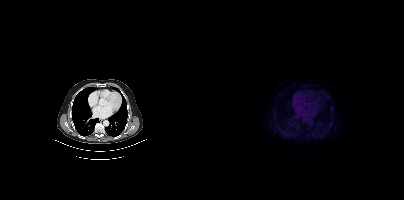
Coordinates are pixels of the whole 404×200 image, on the PET (right) panel. Small PSMA-avid focus (2 to 4 PET voxels across) near (center x, center y): (330, 124).